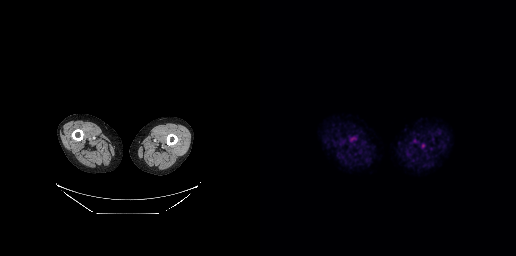
{"modality":"PSMA PET/CT","view":"axial","tracer":"18F","image_size":[516,256],"boxes_on":"pet_panel","coord_format":"x0,y0,x1,y1","psma_avid_lesions":false}